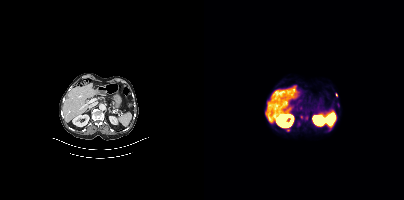
Coordinates are pixels of the whole 404×200 image, on the PET (right) panel. (showing 4 of 6 foci) PSMA-avid tumor lesion bounding box (x1, y1, x2, y2): x1=297 y1=122 x2=300 y2=126. Small PSMA-avid foci (2 to 4 PET voxels across) near (center x, center y): (306, 117) | (288, 129) | (336, 94).